Left: CT. Right: PSMA PET, same axial level, 18F-PSMA tracer. Slice position z = -248 mm.
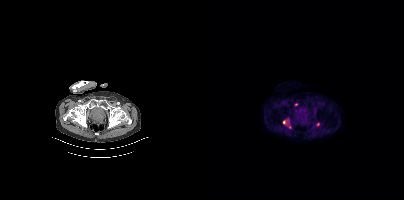
Coordinates are pixels of the whole 404×200 image, on the PET (right) panel. PSMA-avid tumor lesion bounding boxes (x0, y0)-(x1, y1): (283, 119)-(288, 124) / (316, 122)-(319, 126). Small PSMA-avid foci (2 to 4 PET voxels across) near (center x, center y): (295, 104) / (296, 110) / (289, 126).